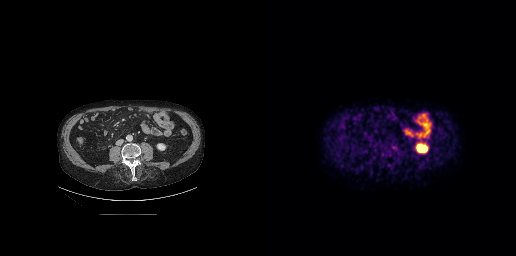
Coordinates are pixels of the whole 516×256 image, on the PET (right) panel. PSMA-avid tumor lesion bounding boxes:
| # | x0 | y0 | x1 | y1 |
|---|---|---|---|---|
| 1 | 391 | 144 | 398 | 151 |
| 2 | 381 | 150 | 387 | 156 |
Paired axial CT (left) and PSMA PET (right), 18F tracer. Acquired on GE Discovery 690. PET matrix 256×256, 2.7 mm in-plane voxel size.